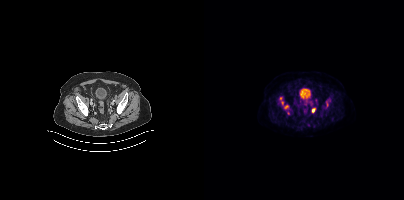
Coordinates are pixels of the whole 404×200 image, on the PET (right) panel. (showing 5 of 8 foci) PSMA-avid tumor lesion bounding boxes (x1, y1, x2, y2): x1=284 y1=105 x2=288 y2=108; x1=310 y1=101 x2=312 y2=105. Small PSMA-avid foci (2 to 4 PET voxels across) near (center x, center y): (313, 110); (282, 102); (280, 98).
modality: PSMA PET/CT | tracer: 18F-PSMA | view: axial | PET matrix: 200×200